Two-panel axial: CT | PSMA PET, 18F-PSMA tracer. Acquired on Siemens Biograph mCT Flow 20. Slice position z = -1054 mm.
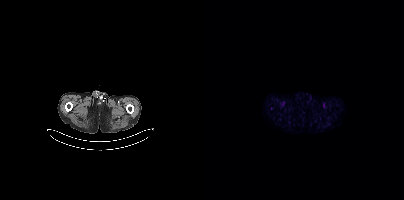
Coordinates are pixels of the whole 404×200 image, on the PET (right) panel. Small PSMA-avid focus (2 to 4 PET voxels across) near (center x, center y): (271, 108).